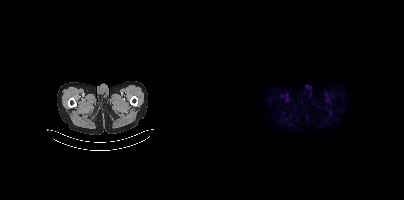
Negative for PSMA-avid disease on this slice.
modality: PSMA PET/CT | tracer: 18F | view: axial